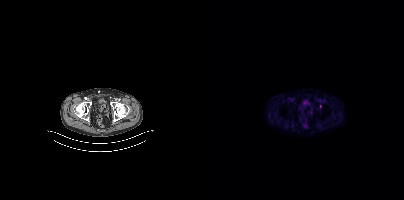
Two-panel axial: CT | PSMA PET, [18F]PSMA-1007 tracer. Slice 79 of 389. Coordinates are pixels of the whole 404×200 image, on the PET (right) panel. Small PSMA-avid focus (2 to 4 PET voxels across) near (center x, center y): (320, 106).